Paired axial CT (left) and PSMA PET (right), [18F]PSMA-1007 tracer.
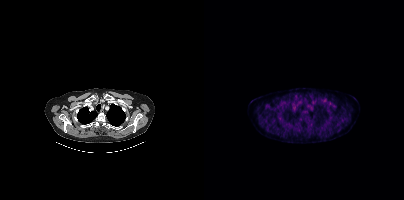
No PSMA-avid tumor lesions on this slice.